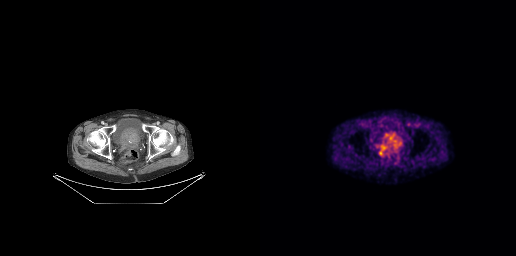
Left: CT. Right: PSMA PET, same axial level, [18F]PSMA-1007 tracer. Coordinates are pixels of the whole 516×256 image, on the PET (right) panel. PSMA-avid tumor lesion bounding box (x0,y0,x1,y1): [378,150,381,154].